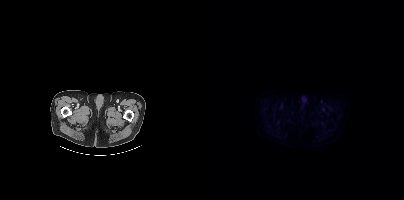
Findings: No PSMA-avid tumor lesions on this slice.
Technique: Paired axial CT (left) and PSMA PET (right), [18F]PSMA-1007 tracer. PET matrix 200×200, 4.1 mm in-plane voxel size.